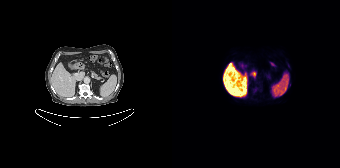
{"modality":"PSMA PET/CT","view":"axial","tracer":"18F-PSMA","image_size":[340,168],"boxes_on":"pet_panel","coord_format":"x0,y0,x1,y1","psma_avid_lesions":false}